modality: PSMA PET/CT | tracer: 68Ga-PSMA | view: axial
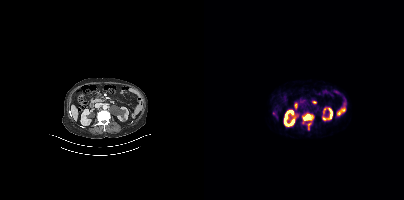
Coordinates are pixels of the whole 404×200 image, on the PET (right) panel. PSMA-avid tumor lesion bounding boxes (x0,y0,x1,y1): [303,114,313,123], [307,122,311,129]. Small PSMA-avid focus (2 to 4 PET voxels across) near (center x, center y): (273, 113).